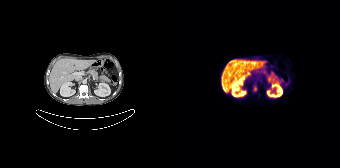
Technique: Left: CT. Right: PSMA PET, same axial level, 18F tracer.
Findings: Coordinates are pixels of the whole 340×168 image, on the PET (right) panel. PSMA-avid tumor lesion bounding box (x0,y0,x1,y1): [253,84,257,91].